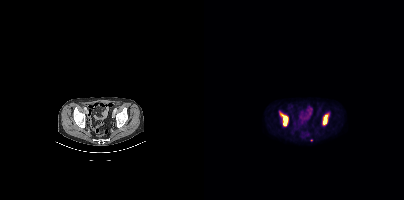
Coordinates are pixels of the whole 404×200 image, on the PET (right) panel. (showing 3 of 4 foci) PSMA-avid tumor lesion bounding boxes (x1, y1, x2, y2): x1=323 y1=115 x2=327 y2=124 / x1=284 y1=116 x2=287 y2=125. Small PSMA-avid focus (2 to 4 PET voxels across) near (center x, center y): (282, 114).